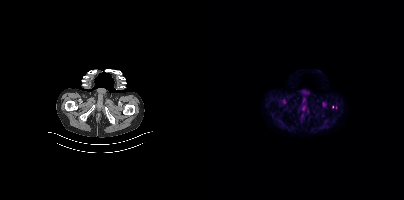
Coordinates are pixels of the whole 404×200 image, on the PET (right) panel. Small PSMA-avid focus (2 to 4 PET voxels across) near (center x, center y): (332, 106).